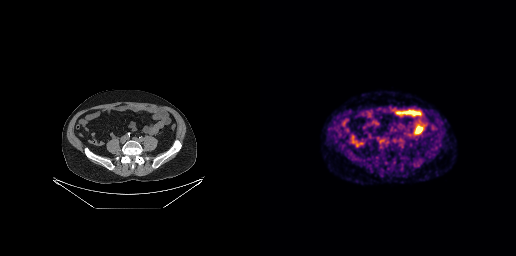
Only PSMA-avid lesion pieces thinner than 2 PET voxels on this slice (not listed).